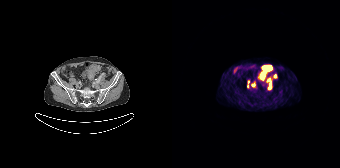
Two-panel axial: CT | PSMA PET, 68Ga tracer. Slice position z = -1463 mm. Coordinates are pixels of the whole 340×168 image, on the PET (right) panel. PSMA-avid tumor lesion bounding box (x1, y1, x2, y2): x1=261 y1=65 x2=271 y2=78. Small PSMA-avid foci (2 to 4 PET voxels across) near (center x, center y): (253, 84) / (275, 76) / (270, 83) / (270, 88) / (248, 82) / (247, 86) / (268, 79).